modality: PSMA PET/CT | tracer: 18F-PSMA | view: axial | PET matrix: 200×200
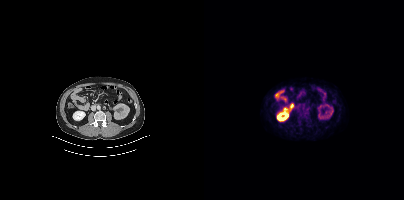
This slice has no annotated PSMA-avid lesion.